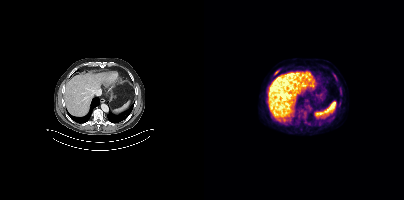
{"modality":"PSMA PET/CT","view":"axial","tracer":"18F","image_size":[404,200],"boxes_on":"pet_panel","coord_format":"x0,y0,x1,y1","lesion_bboxes":[[333,73,336,78]],"small_foci_centers":[[276,72]]}